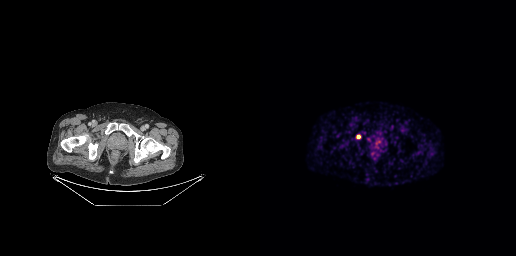
Coordinates are pixels of the whole 516×256 image, on the PET (right) panel. Small PSMA-avid focus (2 to 4 PET voxels across) near (center x, center y): (358, 136).
modality: PSMA PET/CT | tracer: 68Ga-PSMA | view: axial | PET matrix: 256×256